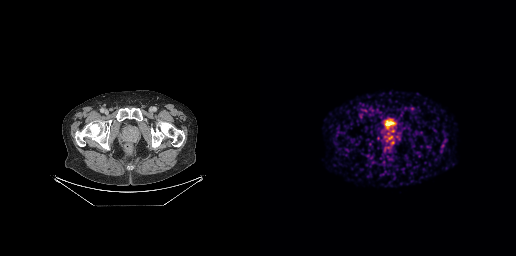
Coordinates are pixels of the whole 516×256 image, on the PET (right) panel. PSMA-avid tumor lesion bounding box (x0,y0,x1,y1): [384,131,394,143]. Small PSMA-avid focus (2 to 4 PET voxels across) near (center x, center y): (396, 136).